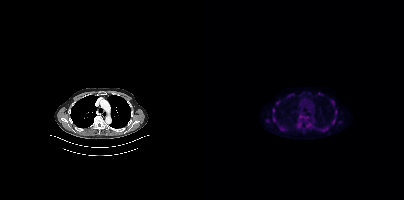
Coordinates are pixels of the whole 404×200 image, on the PET (right) panel. PSMA-avid tumor lesion bounding box (x0, y0)-(x1, y1): (273, 117)-(275, 121). Small PSMA-avid foci (2 to 4 PET voxels across) near (center x, center y): (334, 119) | (336, 111) | (273, 110) | (327, 128) | (277, 103) | (333, 103) | (267, 120).